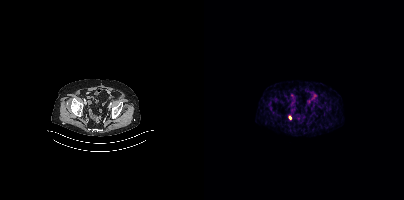
Findings: Coordinates are pixels of the whole 404×200 image, on the PET (right) panel. Small PSMA-avid focus (2 to 4 PET voxels across) near (center x, center y): (290, 117).
Technique: Two-panel axial: CT | PSMA PET, 68Ga-PSMA tracer. slice 77 of 385.